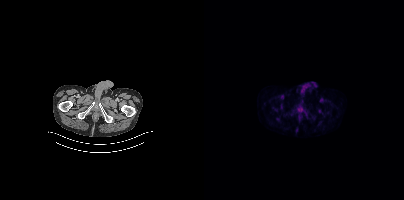
Paired axial CT (left) and PSMA PET (right), 18F tracer. This slice has no annotated PSMA-avid lesion.